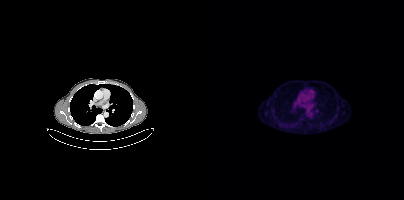
Left: CT. Right: PSMA PET, same axial level, 18F tracer. Acquired on Siemens Biograph mCT Flow 20. PET matrix 200×200, 4.1 mm in-plane voxel size. This slice has no annotated PSMA-avid lesion.